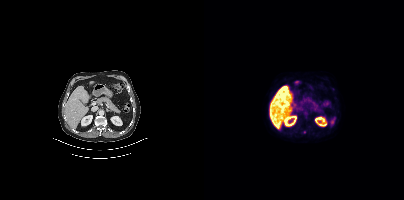
Only PSMA-avid lesion pieces thinner than 2 PET voxels on this slice (not listed).